modality: PSMA PET/CT | tracer: 18F-PSMA | view: axial | de-identification: rectangular block over head set to black
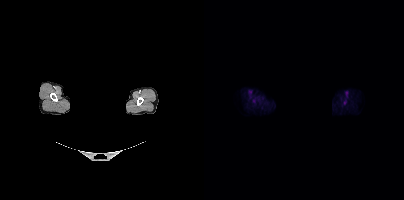
Coordinates are pixels of the whole 404×200 image, on the PET (right) panel. Small PSMA-avid focus (2 to 4 PET voxels across) near (center x, center y): (344, 102).